Technique: Paired axial CT (left) and PSMA PET (right), 68Ga-PSMA tracer. acquired on Siemens Biograph 64-4R TruePoint. PET matrix 168×168, 4.1 mm in-plane voxel size.
Note: Facial anatomy redacted by setting a rectangular region of the head to black.
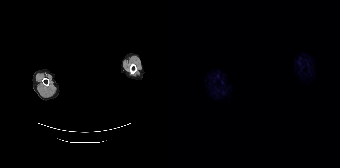
Findings: Negative for PSMA-avid disease on this slice.